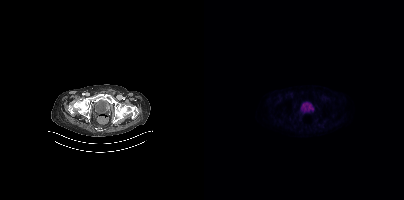
Technique: Paired axial CT (left) and PSMA PET (right), [18F]PSMA-1007 tracer. acquired on Siemens Biograph mCT Flow 20. slice 57 of 383.
Findings: Coordinates are pixels of the whole 404×200 image, on the PET (right) panel. Small PSMA-avid focus (2 to 4 PET voxels across) near (center x, center y): (312, 108).